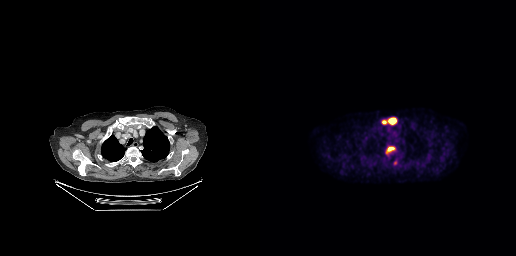
Coordinates are pixels of the whole 516×256 image, on the PET (right) panel. PSMA-avid tumor lesion bounding boxes (x0, y0)-(x1, y1): (386, 146)-(394, 152); (389, 118)-(395, 123); (394, 161)-(397, 165). Small PSMA-avid focus (2 to 4 PET voxels across) near (center x, center y): (384, 122).
modality: PSMA PET/CT | tracer: 18F | view: axial | PET matrix: 256×256